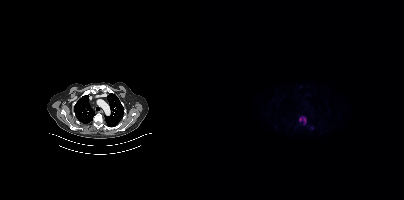
- Two-panel axial: CT | PSMA PET, 18F tracer
- PET matrix 200×200, 4.1 mm in-plane voxel size
Findings: Coordinates are pixels of the whole 404×200 image, on the PET (right) panel. PSMA-avid tumor lesion bounding box (x1, y1, x2, y2): x1=299 y1=116 x2=306 y2=125.